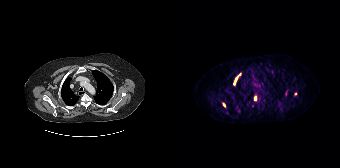
Findings: Coordinates are pixels of the whole 340×168 image, on the PET (right) panel. (showing 4 of 5 foci) PSMA-avid tumor lesion bounding boxes (x1, y1, x2, y2): x1=233 y1=73 x2=241 y2=85 / x1=254 y1=96 x2=256 y2=100 / x1=222 y1=103 x2=225 y2=107. Small PSMA-avid focus (2 to 4 PET voxels across) near (center x, center y): (295, 94).
Technique: Left: CT. Right: PSMA PET, same axial level, [68Ga]Ga-PSMA-11 tracer. PET matrix 168×168, 4.1 mm in-plane voxel size.